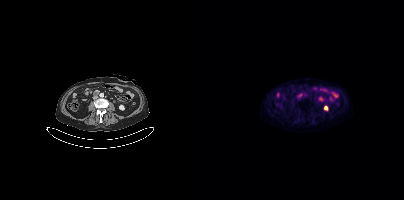
This slice has no annotated PSMA-avid lesion.